Left: CT. Right: PSMA PET, same axial level, 18F tracer. Acquired on Siemens Biograph mCT Flow 20.
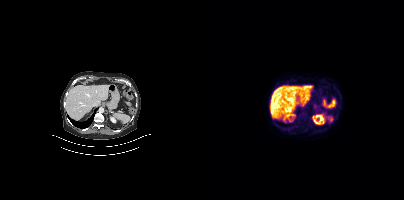
This slice has no annotated PSMA-avid lesion.